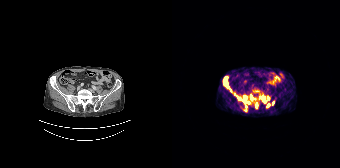
Coordinates are pixels of the whole 340×168 image, on the PET (right) panel. (showing 11 of 14 foci) PSMA-avid tumor lesion bounding boxes (x0, y0)-(x1, y1): (223, 77)-(227, 85) | (243, 104)-(247, 111) | (262, 97)-(265, 102) | (256, 103)-(257, 108) | (267, 103)-(269, 107). Small PSMA-avid foci (2 to 4 PET voxels across) near (center x, center y): (244, 97) | (273, 103) | (239, 98) | (268, 98) | (230, 90) | (247, 102).
modality: PSMA PET/CT | tracer: 68Ga | view: axial | PET matrix: 168×168